- Paired axial CT (left) and PSMA PET (right), 18F-PSMA tracer
- slice position z = 154 mm
- PET matrix 200×200, 4.1 mm in-plane voxel size
- the head region is masked for de-identification
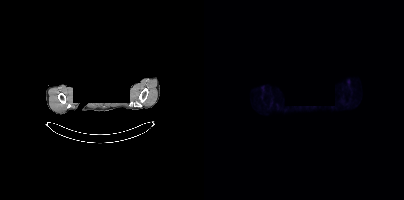
Findings: No tumor lesions annotated on this slice.